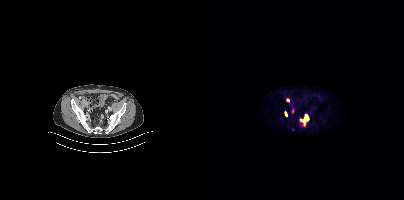
Technique: Left: CT. Right: PSMA PET, same axial level, 18F tracer.
Findings: Coordinates are pixels of the whole 404×200 image, on the PET (right) panel. PSMA-avid tumor lesion bounding boxes (x1, y1, x2, y2): x1=299 y1=114 x2=309 y2=126 / x1=284 y1=111 x2=287 y2=116 / x1=286 y1=98 x2=289 y2=102. Small PSMA-avid foci (2 to 4 PET voxels across) near (center x, center y): (292, 111) / (292, 129).